Left: CT. Right: PSMA PET, same axial level, 68Ga-PSMA tracer.
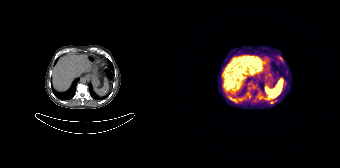
Coordinates are pixels of the whole 340×168 image, on the PET (right) panel. PSMA-avid tumor lesion bounding boxes:
| # | x0 | y0 | x1 | y1 |
|---|---|---|---|---|
| 1 | 279 | 57 | 282 | 61 |
| 2 | 248 | 93 | 250 | 98 |
Small PSMA-avid focus (2 to 4 PET voxels across) near (center x, center y): (272, 102).